Two-panel axial: CT | PSMA PET, [18F]PSMA-1007 tracer. PET matrix 200×200, 4.1 mm in-plane voxel size. Privacy masking over the head, with the pixels inside a rectangle set to black.
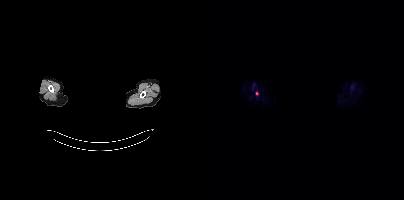
Coordinates are pixels of the whole 404×200 image, on the PET (right) panel. Small PSMA-avid focus (2 to 4 PET voxels across) near (center x, center y): (256, 93).